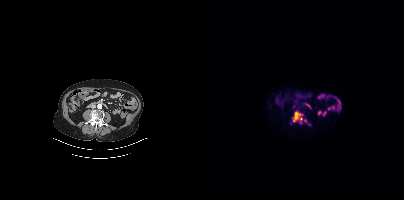
- Two-panel axial: CT | PSMA PET, 18F tracer
- acquired on Siemens Biograph mCT Flow 20
- PET matrix 200×200, 4.1 mm in-plane voxel size
Findings: Coordinates are pixels of the whole 404×200 image, on the PET (right) panel. PSMA-avid tumor lesion bounding box (x1, y1, x2, y2): x1=292 y1=110 x2=307 y2=123. Small PSMA-avid foci (2 to 4 PET voxels across) near (center x, center y): (290, 124); (309, 124).